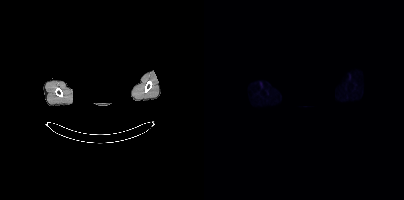
This slice has no annotated PSMA-avid lesion. Left: CT. Right: PSMA PET, same axial level, [18F]PSMA-1007 tracer. Acquired on Siemens Biograph mCT Flow 20. PET matrix 200×200, 4.1 mm in-plane voxel size. The head region is masked for de-identification.